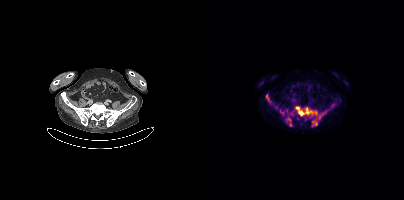
Two-panel axial: CT | PSMA PET, [18F]PSMA-1007 tracer. Acquired on Siemens Biograph mCT Flow 20. Coordinates are pixels of the whole 404×200 image, on the PET (right) panel. (showing 3 of 5 foci) PSMA-avid tumor lesion bounding boxes (x0,y0,x1,y1): [296,106,326,126] [285,114,293,126] [266,94,269,100].